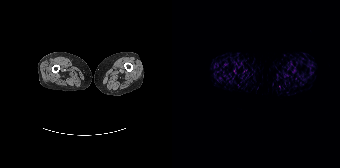
Paired axial CT (left) and PSMA PET (right), [68Ga]Ga-PSMA-11 tracer. Acquired on Siemens Biograph 64-4R TruePoint. No PSMA-avid tumor lesions on this slice.